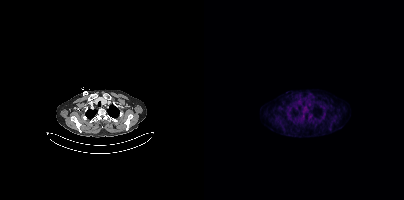
Technique: Left: CT. Right: PSMA PET, same axial level, 18F tracer.
Findings: Coordinates are pixels of the whole 404×200 image, on the PET (right) panel. Small PSMA-avid focus (2 to 4 PET voxels across) near (center x, center y): (303, 116).